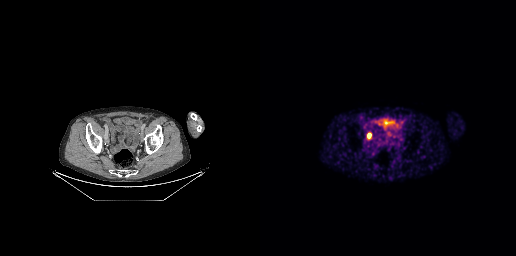
Findings: Coordinates are pixels of the whole 516×256 image, on the PET (right) panel. PSMA-avid tumor lesion bounding box (x0, y0)-(x1, y1): (367, 133)-(370, 138).
- Left: CT. Right: PSMA PET, same axial level, 68Ga-PSMA tracer
- acquired on GE Discovery 690
- slice 75 of 263